Left: CT. Right: PSMA PET, same axial level, [18F]PSMA-1007 tracer.
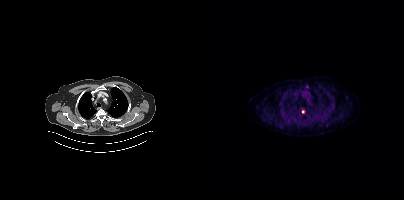
Coordinates are pixels of the whole 404×200 image, on the PET (right) panel. Small PSMA-avid focus (2 to 4 PET voxels across) near (center x, center y): (303, 111).